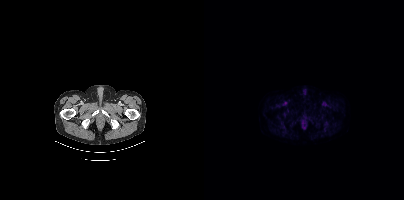
Technique: Paired axial CT (left) and PSMA PET (right), 18F-PSMA tracer. acquired on Siemens Biograph mCT Flow 20. PET matrix 200×200, 4.1 mm in-plane voxel size.
Findings: Negative for PSMA-avid disease on this slice.